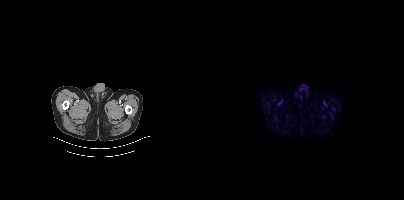
No PSMA-avid tumor lesions on this slice.